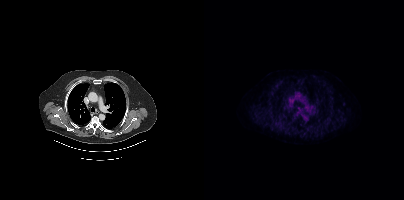
modality: PSMA PET/CT | tracer: [18F]PSMA-1007 | view: axial
Negative for PSMA-avid disease on this slice.